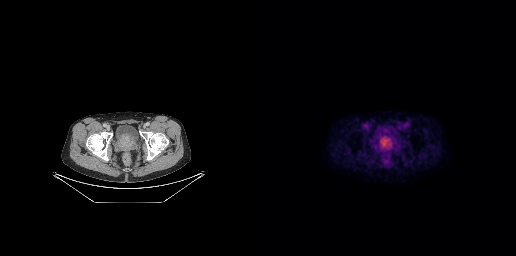
Coordinates are pixels of the whole 516×256 image, on the PET (right) panel. PSMA-avid tumor lesion bounding box (x0, y0)-(x1, y1): (376, 134)-(395, 152). Paired axial CT (left) and PSMA PET (right), 18F tracer. PET matrix 256×256, 2.7 mm in-plane voxel size.